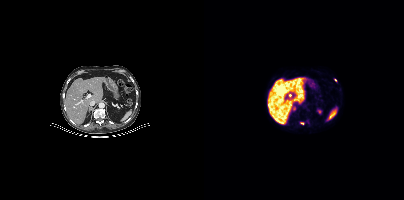
{"modality":"PSMA PET/CT","view":"axial","tracer":"[18F]PSMA-1007","image_size":[404,200],"boxes_on":"pet_panel","coord_format":"x0,y0,x1,y1","lesion_bboxes":[],"small_foci_centers":[[335,80],[302,123]]}